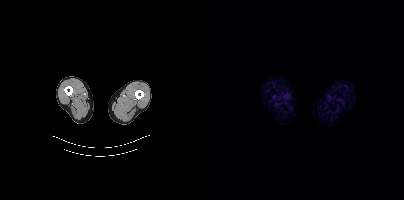
Negative for PSMA-avid disease on this slice.
modality: PSMA PET/CT | tracer: 18F | view: axial | PET matrix: 200×200